Paired axial CT (left) and PSMA PET (right), 18F tracer. Acquired on GE Discovery 690.
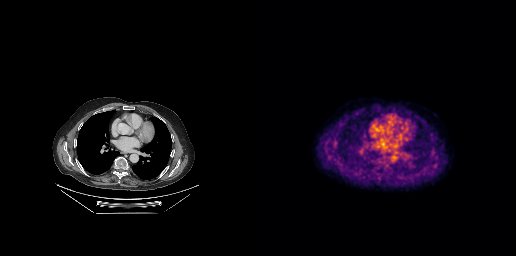
Negative for PSMA-avid disease on this slice.